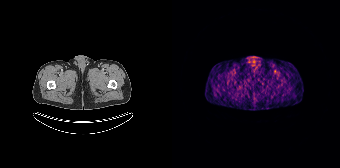
{"image_size":[340,168],"boxes_on":"pet_panel","coord_format":"x0,y0,x1,y1","psma_avid_lesions":false,"modality":"PSMA PET/CT","view":"axial","tracer":"[68Ga]Ga-PSMA-11"}